modality: PSMA PET/CT | tracer: [68Ga]Ga-PSMA-11 | view: axial | PET matrix: 168×168
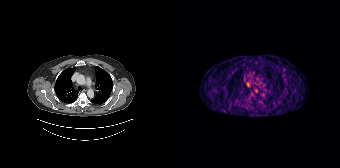
Coordinates are pixels of the whole 340×168 image, on the PET (right) panel. PSMA-avid tumor lesion bounding box (x0, y0)-(x1, y1): (254, 89)-(258, 92). Small PSMA-avid foci (2 to 4 PET voxels across) near (center x, center y): (248, 84) / (264, 84).